modality: PSMA PET/CT | tracer: 18F | view: axial | PET matrix: 200×200
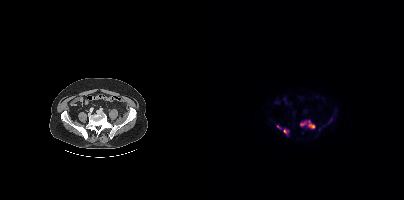
Coordinates are pixels of the whole 404×200 image, on the PET (right) panel. (showing 4 of 5 foci) PSMA-avid tumor lesion bounding boxes (x1, y1, x2, y2): x1=308 y1=120 x2=314 y2=128 | x1=300 y1=122 x2=306 y2=125 | x1=283 y1=129 x2=287 y2=133. Small PSMA-avid focus (2 to 4 PET voxels across) near (center x, center y): (278, 126).